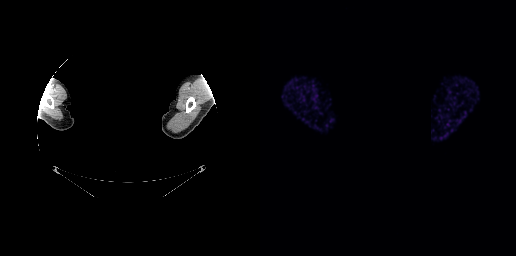
Left: CT. Right: PSMA PET, same axial level, 68Ga-PSMA tracer. Acquired on GE Discovery 690. PET matrix 256×256, 2.7 mm in-plane voxel size. Facial anatomy redacted by setting a rectangular region of the head to black. This slice has no annotated PSMA-avid lesion.